Technique: Two-panel axial: CT | PSMA PET, [18F]PSMA-1007 tracer. PET matrix 168×168, 4.1 mm in-plane voxel size.
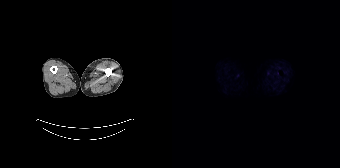
Findings: Negative for PSMA-avid disease on this slice.